Technique: Left: CT. Right: PSMA PET, same axial level, [18F]PSMA-1007 tracer. acquired on Siemens Biograph mCT Flow 20. slice position z = -1006 mm.
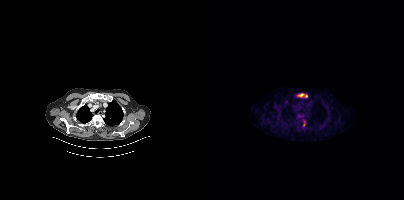
Findings: Coordinates are pixels of the whole 404×200 image, on the PET (right) panel. PSMA-avid tumor lesion bounding boxes (x1, y1, x2, y2): x1=297 y1=93 x2=307 y2=97 | x1=303 y1=120 x2=305 y2=126.